Left: CT. Right: PSMA PET, same axial level, 18F tracer. PET matrix 200×200, 4.1 mm in-plane voxel size.
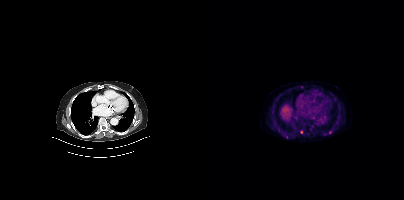
Coordinates are pixels of the whole 404×200 image, on the PET (right) panel. Small PSMA-avid foci (2 to 4 PET voxels across) near (center x, center y): (286, 136) / (302, 87) / (301, 132) / (330, 132) / (312, 125).